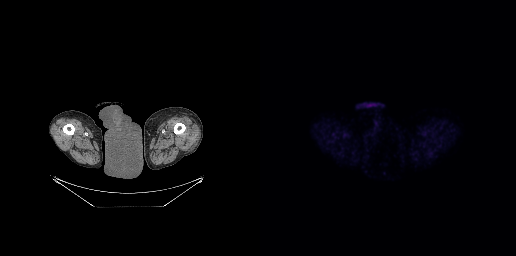
- Left: CT. Right: PSMA PET, same axial level, 18F tracer
- PET matrix 256×256, 2.7 mm in-plane voxel size
Findings: No PSMA-avid tumor lesions on this slice.